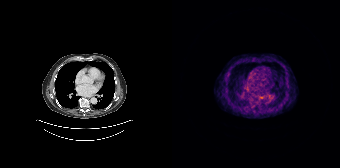
Coordinates are pixels of the whole 340×168 image, on the PET (right) panel. PSMA-avid tumor lesion bounding box (x1, y1, x2, y2): x1=279 y1=102 x2=283 y2=106. Small PSMA-avid focus (2 to 4 PET voxels across) near (center x, center y): (261, 97).